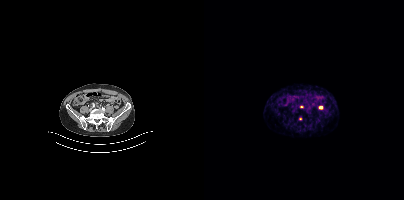
- Left: CT. Right: PSMA PET, same axial level, 68Ga-PSMA tracer
- slice 111 of 373
Findings: Coordinates are pixels of the whole 404×200 image, on the PET (right) panel. Small PSMA-avid foci (2 to 4 PET voxels across) near (center x, center y): (320, 107) / (301, 106) / (300, 118).